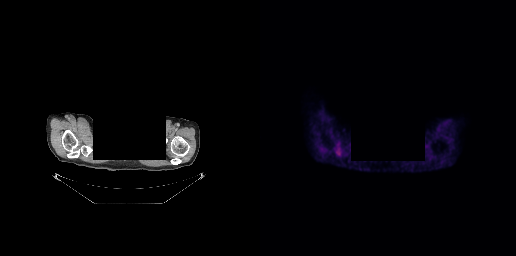
- Left: CT. Right: PSMA PET, same axial level, 18F-PSMA tracer
- slice 232 of 263
- de-identified by setting a box covering the face to black before release
Findings: This slice has no annotated PSMA-avid lesion.